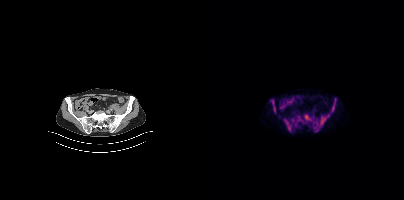
Two-panel axial: CT | PSMA PET, 18F tracer. Acquired on Siemens Biograph mCT Flow 20. Coordinates are pixels of the whole 404×200 image, on the PET (right) panel. (showing 5 of 6 foci) PSMA-avid tumor lesion bounding boxes (x0,y0,x1,y1): [285,119,291,131] [320,117,325,124] [307,115,310,119] [273,108,275,112] [332,106,333,110].